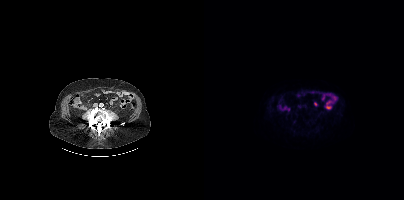
{"modality":"PSMA PET/CT","view":"axial","tracer":"18F-PSMA","image_size":[404,200],"boxes_on":"pet_panel","coord_format":"x0,y0,x1,y1","psma_avid_lesions":false}